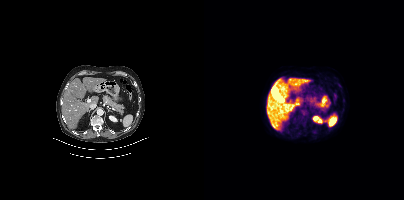
Two-panel axial: CT | PSMA PET, 18F-PSMA tracer. PET matrix 200×200, 4.1 mm in-plane voxel size. No PSMA-avid tumor lesions on this slice.